Left: CT. Right: PSMA PET, same axial level, 18F-PSMA tracer. PET matrix 200×200, 4.1 mm in-plane voxel size.
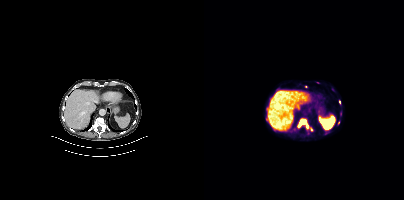
Coordinates are pixels of the whole 404×200 image, on the PET (right) panel. PSMA-avid tumor lesion bounding boxes (partial; 1 more focus not listed):
| # | x0 | y0 | x1 | y1 |
|---|---|---|---|---|
| 1 | 298 | 119 | 312 | 131 |
Small PSMA-avid foci (2 to 4 PET voxels across) near (center x, center y): (306, 86); (339, 102); (266, 110); (338, 122); (317, 82).